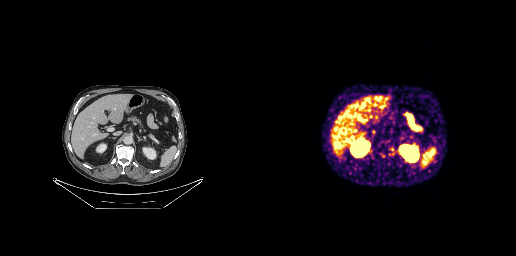
Paired axial CT (left) and PSMA PET (right), [68Ga]Ga-PSMA-11 tracer. PET matrix 256×256, 2.7 mm in-plane voxel size. No tumor lesions annotated on this slice.